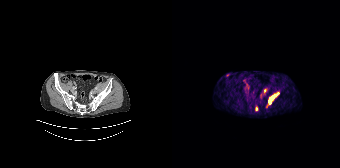
modality: PSMA PET/CT | tracer: [68Ga]Ga-PSMA-11 | view: axial
Coordinates are pixels of the whole 340×168 image, on the PET (right) panel. PSMA-avid tumor lesion bounding boxes (x0,y0,x1,y1): [268,96,273,103]; [275,92,279,96]. Small PSMA-avid foci (2 to 4 PET voxels across) near (center x, center y): (265, 90); (256, 108).